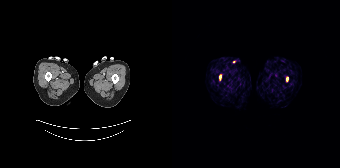
Two-panel axial: CT | PSMA PET, [68Ga]Ga-PSMA-11 tracer. Acquired on Siemens Biograph 64-4R TruePoint. Slice 30 of 195.
Coordinates are pixels of the whole 340×168 image, on the PET (right) panel. PSMA-avid tumor lesion bounding boxes:
| # | x0 | y0 | x1 | y1 |
|---|---|---|---|---|
| 1 | 219 | 75 | 221 | 79 |
| 2 | 287 | 77 | 288 | 81 |